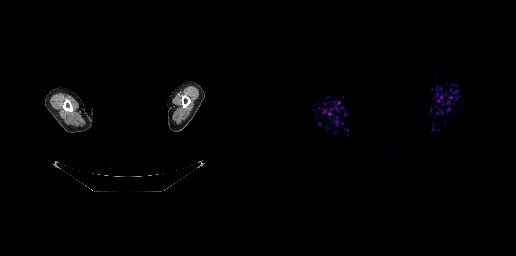
{"image_size":[516,256],"boxes_on":"pet_panel","coord_format":"x0,y0,x1,y1","psma_avid_lesions":false,"deidentification":"face masked with black rectangle","modality":"PSMA PET/CT","view":"axial","tracer":"68Ga"}